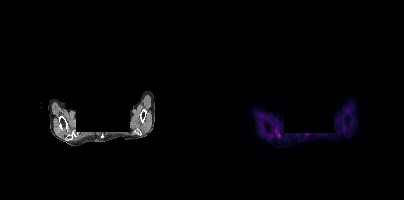
Left: CT. Right: PSMA PET, same axial level, [18F]PSMA-1007 tracer. PET matrix 200×200, 4.1 mm in-plane voxel size. The face region was removed for patient privacy by blanking a rectangle over the head. Coordinates are pixels of the whole 404×200 image, on the PET (right) panel. Small PSMA-avid focus (2 to 4 PET voxels across) near (center x, center y): (279, 134).